deidentification: rectangular block over head set to black | modality: PSMA PET/CT | tracer: 18F | view: axial
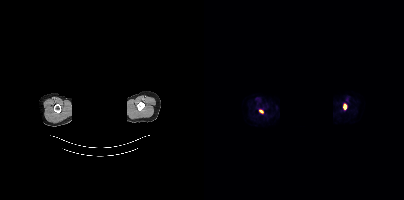
Coordinates are pixels of the whole 404×200 image, on the PET (right) panel. PSMA-avid tumor lesion bounding boxes (x0,y0,x1,y1): [343,104,346,109], [259,110,263,113].